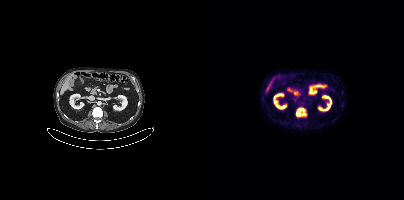
Technique: Two-panel axial: CT | PSMA PET, 18F-PSMA tracer. acquired on Siemens Biograph mCT Flow 20. slice 179 of 387.
Findings: Coordinates are pixels of the whole 404×200 image, on the PET (right) panel. PSMA-avid tumor lesion bounding box (x0, y0)-(x1, y1): (296, 108)-(306, 117).